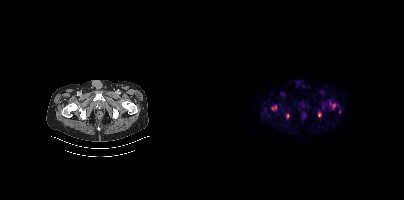
Coordinates are pixels of the whole 404×200 image, on the PET (right) panel. (showing 5 of 6 foci) PSMA-avid tumor lesion bounding boxes (x1, y1, x2, y2): x1=271 y1=105 x2=276 y2=110; x1=286 y1=113 x2=289 y2=118; x1=318 y1=112 x2=321 y2=116; x1=333 y1=104 x2=335 y2=108. Small PSMA-avid focus (2 to 4 PET voxels across) near (center x, center y): (340, 111).
modality: PSMA PET/CT | tracer: 18F-PSMA | view: axial | PET matrix: 200×200